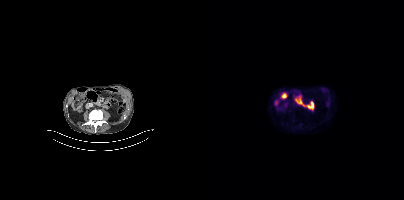
No tumor lesions annotated on this slice.